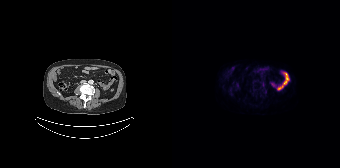
{"image_size":[340,168],"boxes_on":"pet_panel","coord_format":"x0,y0,x1,y1","psma_avid_lesions":false,"modality":"PSMA PET/CT","view":"axial","tracer":"18F"}